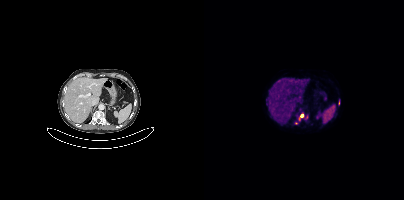
Coordinates are pixels of the whole 404×200 image, on the PET (right) panel. PSMA-avid tumor lesion bounding box (x0,y0,x1,y1): [301,113,307,119]. Small PSMA-avid foci (2 to 4 PET voxels across) near (center x, center y): (338, 102) (299, 119) (296, 123).